de-identification: face masked with black rectangle | modality: PSMA PET/CT | tracer: 68Ga | view: axial
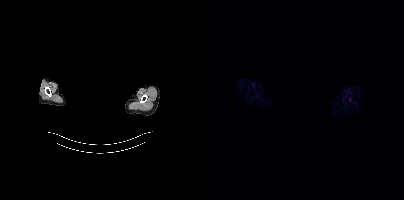
Negative for PSMA-avid disease on this slice.